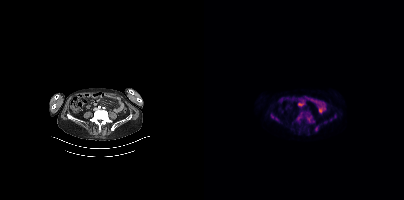
Coordinates are pixels of the whole 404×200 image, on the PET (right) panel. PSMA-avid tumor lesion bounding boxes (x1, y1, x2, y2): x1=305 y1=113 x2=312 y2=122 / x1=297 y1=113 x2=302 y2=120 / x1=315 y1=126 x2=318 y2=131 / x1=271 y1=114 x2=273 y2=118. Small PSMA-avid focus (2 to 4 PET voxels across) near (center x, center y): (276, 119).